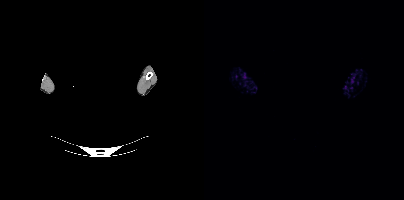
{"modality":"PSMA PET/CT","view":"axial","tracer":"18F","image_size":[404,200],"boxes_on":"pet_panel","coord_format":"x0,y0,x1,y1","psma_avid_lesions":false,"deidentification":"privacy mask over head"}